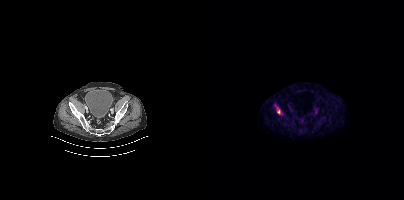
Coordinates are pixels of the whole 404×200 image, on the PET (right) panel. PSMA-avid tumor lesion bounding box (x0, y0)-(x1, y1): (277, 109)-(280, 113).